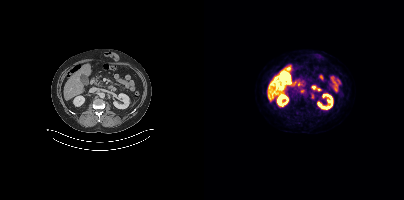
Left: CT. Right: PSMA PET, same axial level, 18F tracer. Acquired on Siemens Biograph mCT Flow 20. Slice position z = -461 mm.
Coordinates are pixels of the whole 404×200 image, on the PET (right) panel. PSMA-avid tumor lesion bounding boxes:
| # | x0 | y0 | x1 | y1 |
|---|---|---|---|---|
| 1 | 310 | 93 | 314 | 98 |